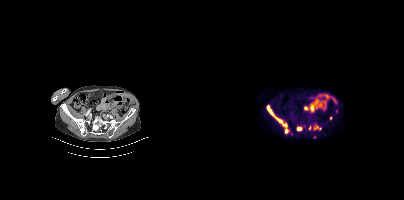
Coordinates are pixels of the whole 404×200 image, on the PET (right) panel. PSMA-avid tumor lesion bounding boxes (x1, y1, x2, y2): x1=266 y1=105 x2=288 y2=133; x1=313 y1=124 x2=321 y2=129; x1=297 y1=126 x2=302 y2=131. Small PSMA-avid foci (2 to 4 PET voxels across) near (center x, center y): (331, 117); (310, 127); (314, 137); (336, 111).